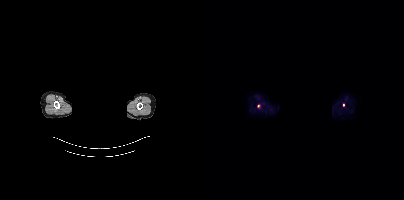
{"image_size":[404,200],"boxes_on":"pet_panel","coord_format":"x0,y0,x1,y1","partial":true,"lesion_bboxes":[],"small_foci_centers":[[343,105]],"modality":"PSMA PET/CT","view":"axial","tracer":"18F","redaction":"privacy mask over head"}